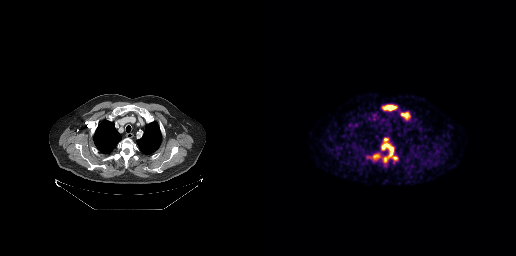
Coordinates are pixels of the whole 516×256 image, on the PET (right) panel. (showing 4 of 6 foci) PSMA-avid tumor lesion bounding boxes (x1, y1, x2, y2): x1=381 y1=137 x2=398 y2=162; x1=382 y1=104 x2=397 y2=110; x1=401 y1=112 x2=410 y2=119; x1=372 y1=153 x2=380 y2=160.